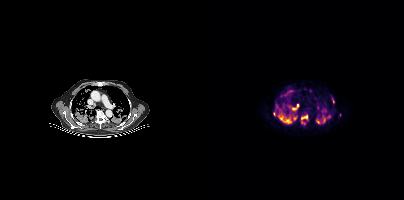
Coordinates are pixels of the whole 404×200 image, on the PET (right) panel. (showing 12 of 16 foci) PSMA-avid tumor lesion bounding boxes (x0,y0,x1,y1): [278,109,291,123] [287,104,298,110] [301,115,307,119] [293,115,297,120] [316,119,319,123] [323,118,325,122] [332,98,334,103]. Small PSMA-avid foci (2 to 4 PET voxels across) near (center x, center y): (274, 113) (317, 107) (290, 91) (276, 106) (328, 116).